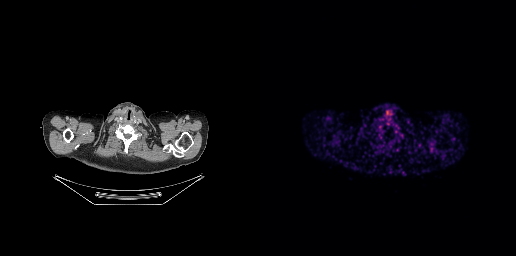
Negative for PSMA-avid disease on this slice.